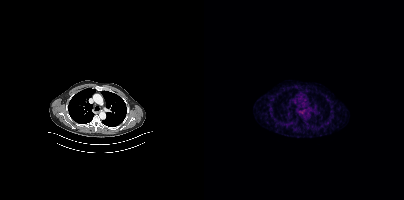
This slice has no annotated PSMA-avid lesion.